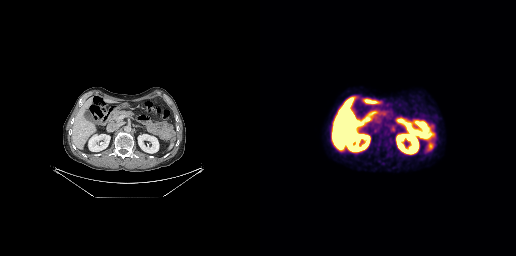
Coordinates are pixels of the whole 516×256 image, on the PET (right) panel. PSMA-avid tumor lesion bounding box (x1, y1, x2, y2): x1=390 y1=125 x2=395 y2=131.